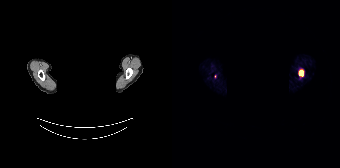
Paired axial CT (left) and PSMA PET (right), 68Ga tracer. Acquired on Siemens Biograph 64-4R TruePoint. Slice position z = -329 mm. De-identified by setting a box covering the face to black before release. Coordinates are pixels of the whole 340×168 image, on the PET (right) panel. (showing 1 of 2 foci) PSMA-avid tumor lesion bounding box (x0, y0)-(x1, y1): (299, 70)-(303, 75).